Left: CT. Right: PSMA PET, same axial level, 18F-PSMA tracer. Slice position z = -1270 mm. PET matrix 200×200, 4.1 mm in-plane voxel size.
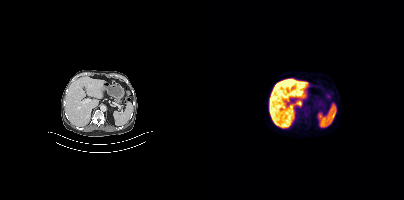
This slice has no annotated PSMA-avid lesion.